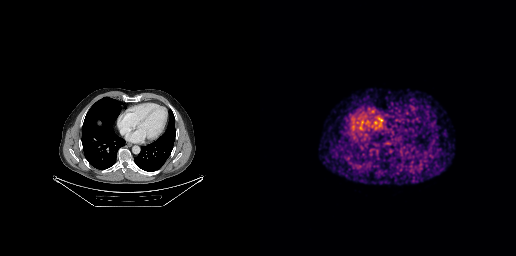
- Left: CT. Right: PSMA PET, same axial level, 68Ga-PSMA tracer
- acquired on GE Discovery 690
- slice 177 of 263
- PET matrix 256×256, 2.7 mm in-plane voxel size
Findings: This slice has no annotated PSMA-avid lesion.